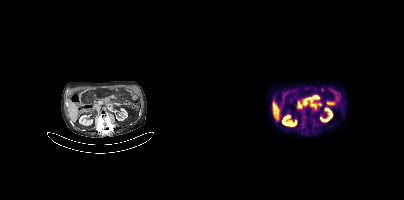
Paired axial CT (left) and PSMA PET (right), 18F-PSMA tracer. Slice position z = -1298 mm. PET matrix 200×200, 4.1 mm in-plane voxel size. Coordinates are pixels of the whole 404×200 image, on the PET (right) panel. PSMA-avid tumor lesion bounding box (x0,y0,x1,y1): [303,95,319,104].